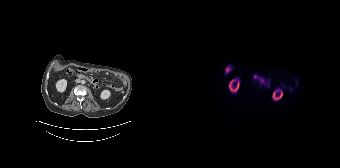
Only PSMA-avid lesion pieces thinner than 2 PET voxels on this slice (not listed). Left: CT. Right: PSMA PET, same axial level, 18F-PSMA tracer.